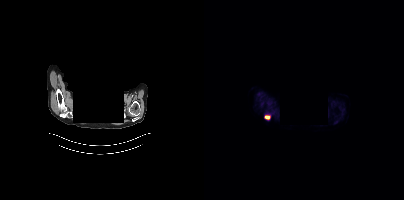
Technique: Paired axial CT (left) and PSMA PET (right), [18F]PSMA-1007 tracer. acquired on Siemens Biograph mCT Flow 20.
Note: Face de-identified by blanking a block of the head.
Findings: Coordinates are pixels of the whole 404×200 image, on the PET (right) panel. PSMA-avid tumor lesion bounding box (x1, y1, x2, y2): x1=265 y1=116 x2=269 y2=118.